modality: PSMA PET/CT | tracer: [18F]PSMA-1007 | view: axial
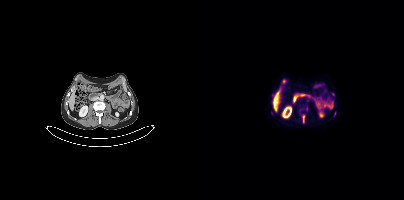
Coordinates are pixels of the whole 404×200 image, on the PET (right) panel. (showing 1 of 3 foci) PSMA-avid tumor lesion bounding box (x0,y0,x1,y1): [302,115,305,123].